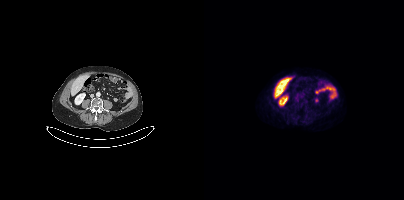
Left: CT. Right: PSMA PET, same axial level, 18F tracer. Slice position z = -755 mm. PET matrix 200×200, 4.1 mm in-plane voxel size. No PSMA-avid tumor lesions on this slice.